Technique: Left: CT. Right: PSMA PET, same axial level, [18F]PSMA-1007 tracer. slice 280 of 415. PET matrix 200×200, 4.1 mm in-plane voxel size.
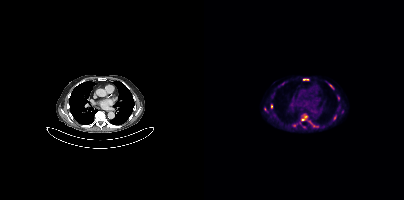
Findings: Coordinates are pixels of the whole 404×200 image, on the PET (right) panel. (showing 4 of 8 foci) PSMA-avid tumor lesion bounding boxes (x0,y0,x1,y1): [301,115,307,120] [303,79,308,80] [271,104,272,108]. Small PSMA-avid focus (2 to 4 PET voxels across) near (center x, center y): (331, 86).